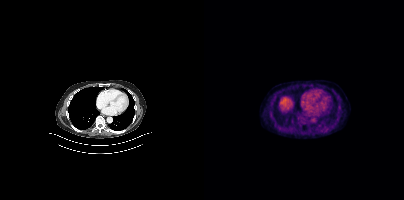
Two-panel axial: CT | PSMA PET, 18F tracer. Slice position z = -1100 mm. Coordinates are pixels of the whole 404×200 image, on the PET (right) panel. Small PSMA-avid focus (2 to 4 PET voxels across) near (center x, center y): (325, 130).